Technique: Left: CT. Right: PSMA PET, same axial level, [18F]PSMA-1007 tracer. acquired on GE Discovery 690.
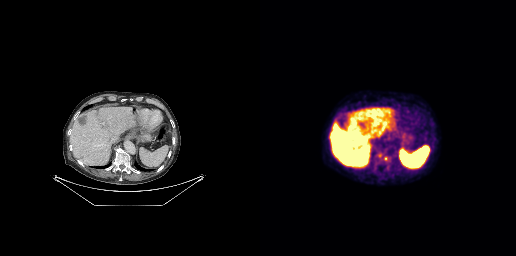
Findings: Coordinates are pixels of the whole 516×256 image, on the PET (right) panel. PSMA-avid tumor lesion bounding box (x0, y0)-(x1, y1): (377, 152)-(383, 158). Small PSMA-avid focus (2 to 4 PET voxels across) near (center x, center y): (385, 158).